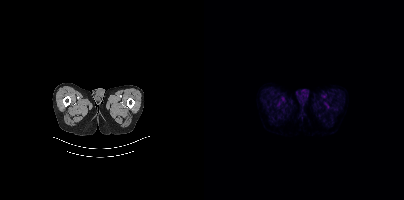
No PSMA-avid tumor lesions on this slice. Two-panel axial: CT | PSMA PET, [18F]PSMA-1007 tracer. Acquired on Siemens Biograph mCT Flow 20.